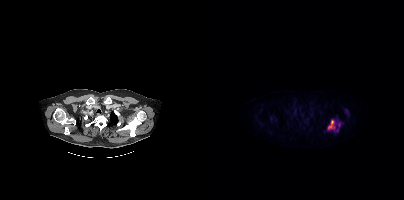
Technique: Left: CT. Right: PSMA PET, same axial level, 18F tracer. acquired on Siemens Biograph mCT Flow 20. slice 339 of 417.
Findings: Coordinates are pixels of the whole 404×200 image, on the PET (right) panel. PSMA-avid tumor lesion bounding boxes (x0,y0,x1,y1): [328,120,335,130]; [338,123,340,127]. Small PSMA-avid focus (2 to 4 PET voxels across) near (center x, center y): (337, 130).